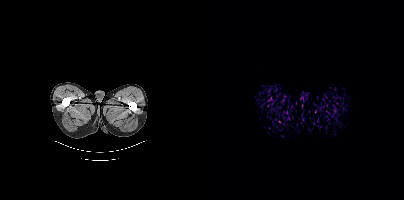
Left: CT. Right: PSMA PET, same axial level, 18F-PSMA tracer. PET matrix 200×200, 4.1 mm in-plane voxel size. Negative for PSMA-avid disease on this slice.